modality: PSMA PET/CT | tracer: [18F]PSMA-1007 | view: axial | PET matrix: 200×200
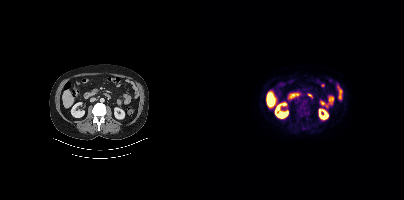
Coordinates are pixels of the whole 404×200 image, on the PET (right) panel. PSMA-avid tumor lesion bounding boxes (x0, y0)-(x1, y1): (296, 102)-(309, 117) / (305, 115)-(309, 119) / (296, 119)-(299, 123).